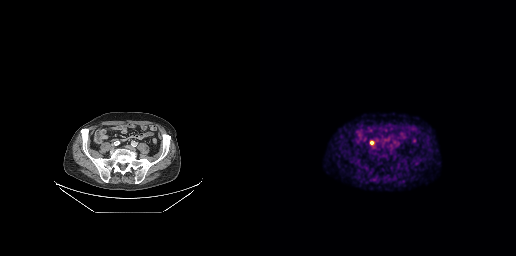
{"modality":"PSMA PET/CT","view":"axial","tracer":"68Ga","image_size":[516,256],"boxes_on":"pet_panel","coord_format":"x0,y0,x1,y1","lesion_bboxes":[[370,140,374,145]]}